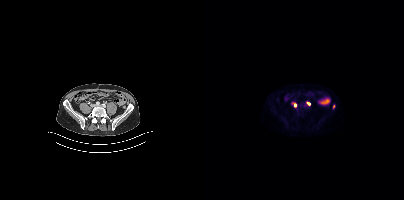
Coordinates are pixels of the whole 404×200 image, on the PET (right) panel. PSMA-avid tumor lesion bounding boxes (x0,y0,x1,y1): [306,102,310,105], [294,103,296,107]. Small PSMA-avid focus (2 to 4 PET voxels across) near (center x, center y): (333, 106).